- Left: CT. Right: PSMA PET, same axial level, 18F-PSMA tracer
- PET matrix 200×200, 4.1 mm in-plane voxel size
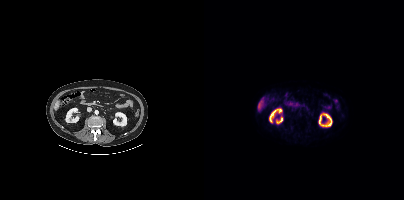
Findings: No PSMA-avid tumor lesions on this slice.